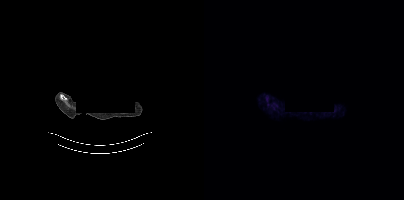
An anonymization step blacked out a rectangle over the head in this scan.
This slice has no annotated PSMA-avid lesion.